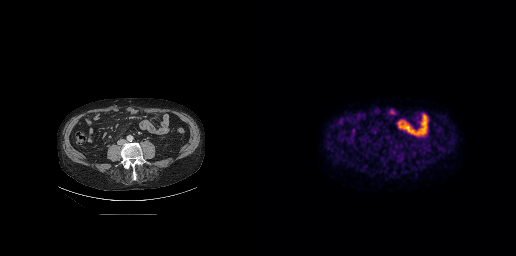
{"modality":"PSMA PET/CT","view":"axial","tracer":"18F-PSMA","image_size":[516,256],"boxes_on":"pet_panel","coord_format":"x0,y0,x1,y1","lesion_bboxes":[],"small_foci_centers":[[397,143]]}